modality: PSMA PET/CT | tracer: [18F]PSMA-1007 | view: axial
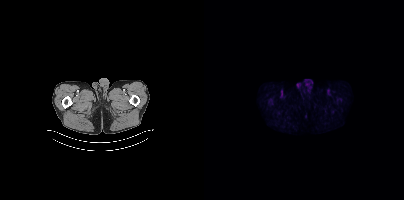
No tumor lesions annotated on this slice.